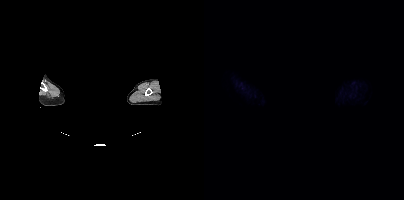
{"modality":"PSMA PET/CT","view":"axial","tracer":"18F-PSMA","image_size":[404,200],"boxes_on":"pet_panel","coord_format":"x0,y0,x1,y1","deidentification":"face masked with black rectangle","psma_avid_lesions":false}